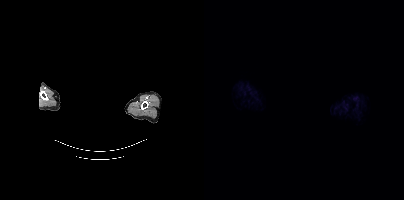
No tumor lesions annotated on this slice. Paired axial CT (left) and PSMA PET (right), [18F]PSMA-1007 tracer. Slice position z = -249 mm. Face de-identified by blanking a block of the head.